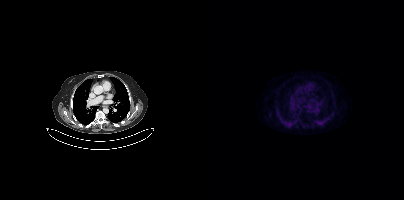
Negative for PSMA-avid disease on this slice. Paired axial CT (left) and PSMA PET (right), 18F-PSMA tracer. PET matrix 200×200, 4.1 mm in-plane voxel size.